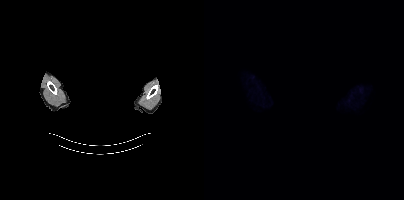
No tumor lesions annotated on this slice. Any black rectangle over the head is a privacy mask, not anatomy. Left: CT. Right: PSMA PET, same axial level, 18F tracer. Acquired on Siemens Biograph mCT Flow 20. Slice position z = -314 mm.